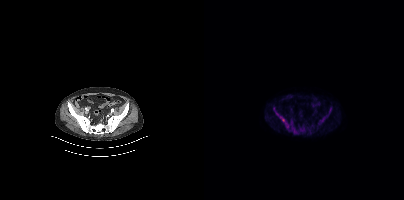
- Paired axial CT (left) and PSMA PET (right), 18F tracer
Findings: Coordinates are pixels of the whole 404×200 image, on the PET (right) panel. PSMA-avid tumor lesion bounding boxes (x0,y0,x1,y1): [273,109,289,130], [318,108,331,124], [292,123,298,133], [300,127,304,131].